- Left: CT. Right: PSMA PET, same axial level, 18F tracer
- slice position z = -965 mm
- PET matrix 200×200, 4.1 mm in-plane voxel size
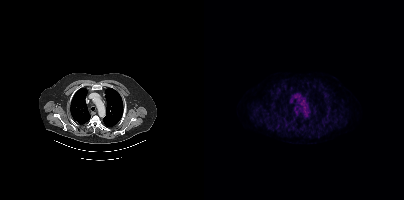
Findings: This slice has no annotated PSMA-avid lesion.